Left: CT. Right: PSMA PET, same axial level, [18F]PSMA-1007 tracer. Acquired on Siemens Biograph mCT Flow 20. Slice 87 of 435.
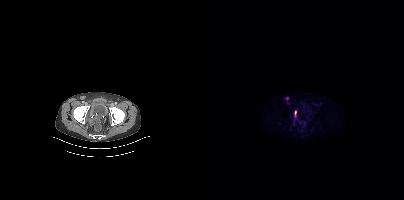
Coordinates are pixels of the whole 404×200 image, on the PET (right) panel. (showing 2 of 3 foci) PSMA-avid tumor lesion bounding box (x0, y0)-(x1, y1): (294, 110)-(296, 116). Small PSMA-avid focus (2 to 4 PET voxels across) near (center x, center y): (287, 98).